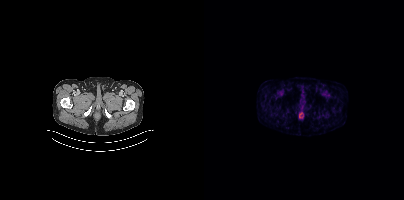
Technique: Paired axial CT (left) and PSMA PET (right), [68Ga]Ga-PSMA-11 tracer. slice 50 of 438.
Findings: No tumor lesions annotated on this slice.